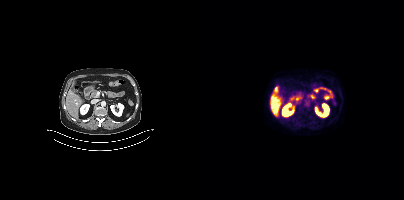
This slice has no annotated PSMA-avid lesion.
modality: PSMA PET/CT | tracer: 18F-PSMA | view: axial